- Two-panel axial: CT | PSMA PET, 68Ga-PSMA tracer
- slice 187 of 195
- de-identified by setting a box covering the face to black before release
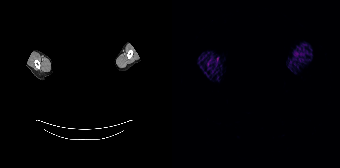
Findings: Negative for PSMA-avid disease on this slice.